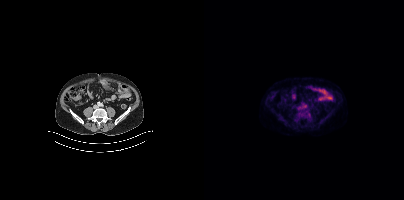
{"modality":"PSMA PET/CT","view":"axial","tracer":"18F-PSMA","image_size":[404,200],"boxes_on":"pet_panel","coord_format":"x0,y0,x1,y1","psma_avid_lesions":false}